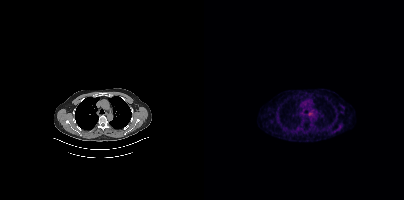
Only PSMA-avid lesion pieces thinner than 2 PET voxels on this slice (not listed).
modality: PSMA PET/CT | tracer: [68Ga]Ga-PSMA-11 | view: axial